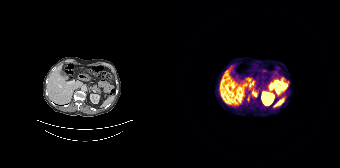
{"modality":"PSMA PET/CT","view":"axial","tracer":"68Ga-PSMA","image_size":[340,168],"boxes_on":"pet_panel","coord_format":"x0,y0,x1,y1","partial":true,"lesion_bboxes":[],"small_foci_centers":[[254,94]]}